- Two-panel axial: CT | PSMA PET, 18F tracer
- de-identified by setting a box covering the face to black before release
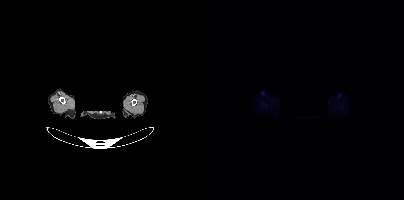
Findings: This slice has no annotated PSMA-avid lesion.